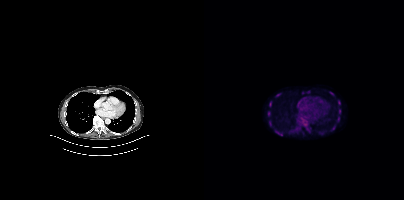
Coordinates are pixels of the whole 404×200 image, on the PET (right) panel. PSMA-avid tumor lesion bounding boxes (x0, y0)-(x1, y1): (269, 101)-(271, 106) / (338, 100)-(340, 104) / (337, 116)-(339, 121) / (339, 109)-(341, 113) / (268, 111)-(270, 115) / (276, 94)-(280, 96). Small PSMA-avid focus (2 to 4 PET voxels across) near (center x, center y): (270, 124).